Technique: Two-panel axial: CT | PSMA PET, 68Ga tracer. slice 212 of 373.
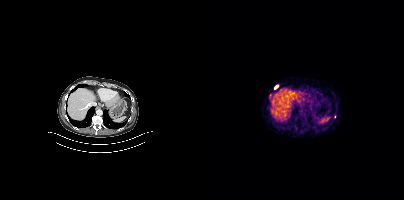
Findings: Coordinates are pixels of the whole 404×200 image, on the PET (right) panel. Small PSMA-avid focus (2 to 4 PET voxels across) near (center x, center y): (276, 86).